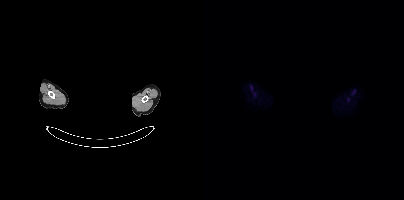
- Two-panel axial: CT | PSMA PET, 18F tracer
- acquired on Siemens Biograph mCT Flow 20
- de-identified by setting a box covering the face to black before release
Findings: No PSMA-avid tumor lesions on this slice.